- Left: CT. Right: PSMA PET, same axial level, [68Ga]Ga-PSMA-11 tracer
- PET matrix 168×168, 4.1 mm in-plane voxel size
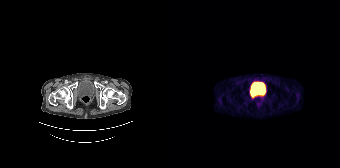
Findings: No PSMA-avid tumor lesions on this slice.